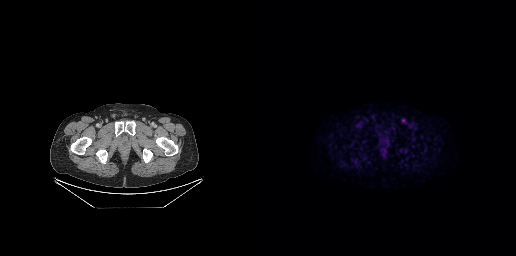
Coordinates are pixels of the whole 516×256 image, on the PET (right) panel. PSMA-avid tumor lesion bounding box (x1, y1, x2, y2): x1=401 y1=118 x2=406 y2=123.
modality: PSMA PET/CT | tracer: 18F-PSMA | view: axial